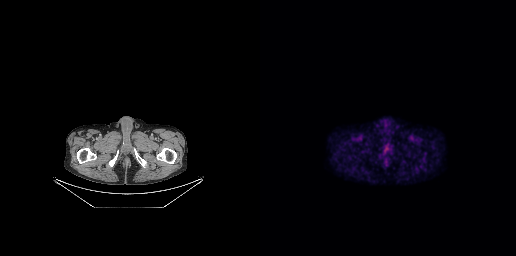
Negative for PSMA-avid disease on this slice.